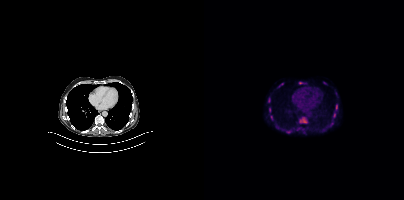
Paired axial CT (left) and PSMA PET (right), [18F]PSMA-1007 tracer. Acquired on Siemens Biograph mCT Flow 20. Coordinates are pixels of the whole 404×200 image, on the PET (right) panel. (showing 6 of 7 foci) PSMA-avid tumor lesion bounding boxes (x0,y0,x1,y1): [299,117,307,123] [335,104,337,110] [299,82,306,84] [268,98,270,102] [333,113,335,117]. Small PSMA-avid focus (2 to 4 PET voxels across) near (center x, center y): (288, 131).